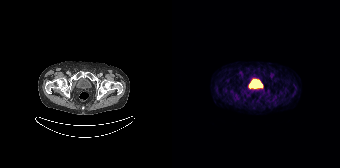
Paired axial CT (left) and PSMA PET (right), [68Ga]Ga-PSMA-11 tracer. PET matrix 168×168, 4.1 mm in-plane voxel size. This slice has no annotated PSMA-avid lesion.